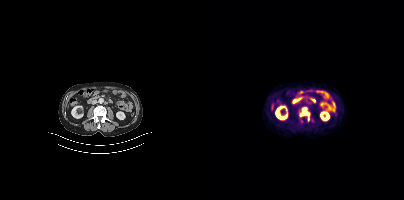
modality: PSMA PET/CT | tracer: 18F-PSMA | view: axial | PET matrix: 200×200
Coordinates are pixels of the whole 404×200 image, on the PET (right) panel. PSMA-avid tumor lesion bounding box (x0, y0)-(x1, y1): (299, 107)-(309, 120).